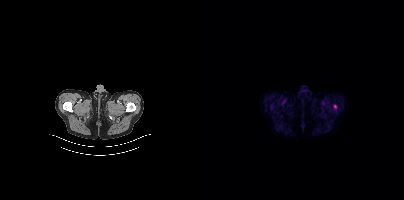
Only PSMA-avid lesion pieces thinner than 2 PET voxels on this slice (not listed). Two-panel axial: CT | PSMA PET, [18F]PSMA-1007 tracer. PET matrix 200×200, 4.1 mm in-plane voxel size.